Technique: Two-panel axial: CT | PSMA PET, 18F tracer. slice 157 of 438.
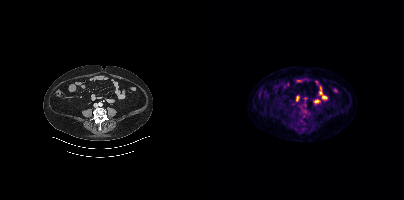
Findings: No PSMA-avid tumor lesions on this slice.